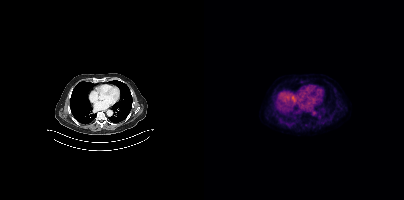
{"modality":"PSMA PET/CT","view":"axial","tracer":"18F","image_size":[404,200],"boxes_on":"pet_panel","coord_format":"x0,y0,x1,y1","lesion_bboxes":[],"small_foci_centers":[[301,81]]}